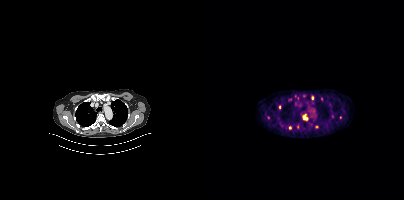
Coordinates are pixels of the whole 404×200 image, on the PET (right) panel. (showing 6 of 8 foci) PSMA-avid tumor lesion bounding box (x0, y0)-(x1, y1): (303, 114)-(307, 120). Small PSMA-avid foci (2 to 4 PET voxels across) near (center x, center y): (316, 126); (290, 127); (312, 98); (279, 107); (321, 98).